- Two-panel axial: CT | PSMA PET, 18F tracer
- acquired on Siemens Biograph mCT Flow 20
- PET matrix 200×200, 4.1 mm in-plane voxel size
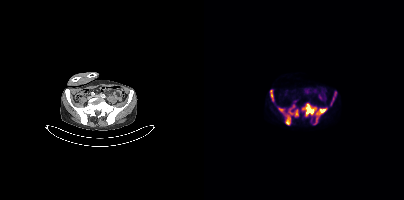
Findings: Coordinates are pixels of the whole 404×200 image, on the PET (right) panel. PSMA-avid tumor lesion bounding boxes (x1, y1, x2, y2): x1=302 y1=103 x2=327 y2=124; x1=278 y1=107 x2=293 y2=114; x1=285 y1=115 x2=290 y2=124; x1=270 y1=90 x2=274 y2=101; x1=330 y1=91 x2=336 y2=105; x1=295 y1=109 x2=298 y2=116. Small PSMA-avid foci (2 to 4 PET voxels across) near (center x, center y): (293, 106); (311, 119).